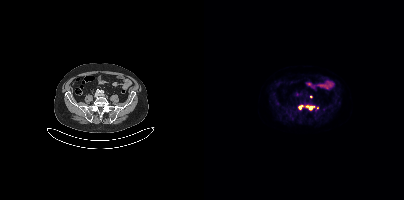
Left: CT. Right: PSMA PET, same axial level, 18F-PSMA tracer. Slice position z = -817 mm. Coordinates are pixels of the whole 404×200 image, on the PET (right) panel. Small PSMA-avid foci (2 to 4 PET voxels across) near (center x, center y): (310, 108) (299, 107).